- Left: CT. Right: PSMA PET, same axial level, 68Ga-PSMA tracer
- PET matrix 168×168, 4.1 mm in-plane voxel size
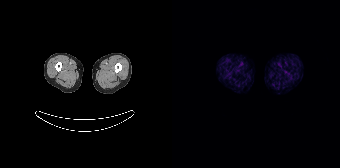
Findings: No PSMA-avid tumor lesions on this slice.